Left: CT. Right: PSMA PET, same axial level, [18F]PSMA-1007 tracer. Acquired on Siemens Biograph mCT Flow 20. Slice 182 of 389.
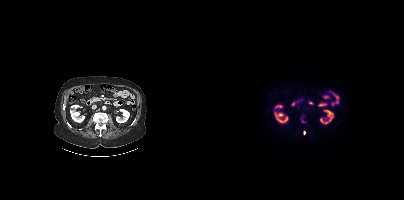
Coordinates are pixels of the whole 404×200 image, on the PET (right) panel. Small PSMA-avid focus (2 to 4 PET voxels across) near (center x, center y): (304, 132).